The head region is masked for de-identification. Paired axial CT (left) and PSMA PET (right), 18F-PSMA tracer. Acquired on Siemens Biograph mCT Flow 20. Slice 343 of 367.
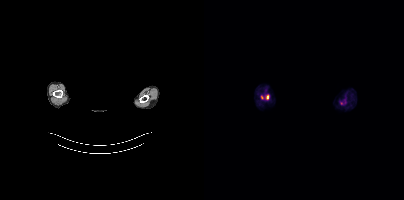
No PSMA-avid tumor lesions on this slice.